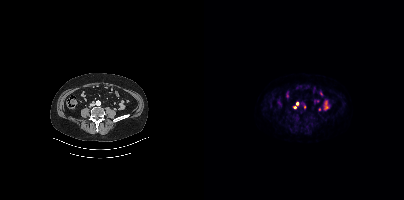
Coordinates are pixels of the whole 404×200 image, on the PET (right) panel. Small PSMA-avid foci (2 to 4 PET voxels across) near (center x, center y): (304, 107) | (297, 103) | (294, 107).